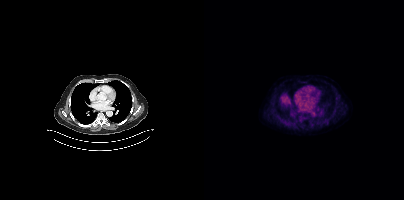
{"image_size":[404,200],"boxes_on":"pet_panel","coord_format":"x0,y0,x1,y1","psma_avid_lesions":false,"modality":"PSMA PET/CT","view":"axial","tracer":"18F-PSMA"}